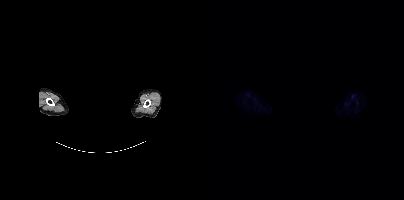
A rectangular block over the head has been blanked out for de-identification.
Negative for PSMA-avid disease on this slice.